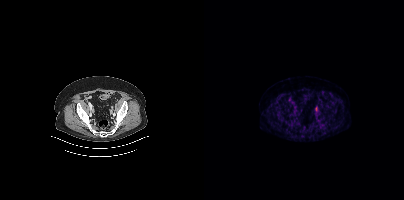
Two-panel axial: CT | PSMA PET, 68Ga-PSMA tracer. Slice 94 of 403. Coordinates are pixels of the whole 404×200 image, on the PET (right) panel. Small PSMA-avid focus (2 to 4 PET voxels across) near (center x, center y): (316, 108).